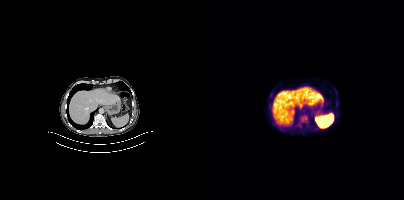
Technique: Two-panel axial: CT | PSMA PET, [18F]PSMA-1007 tracer. acquired on Siemens Biograph mCT Flow 20. slice position z = -432 mm.
Findings: Coordinates are pixels of the whole 404×200 image, on the PET (right) panel. PSMA-avid tumor lesion bounding box (x0,y0,x1,y1): [300,115,307,122].